Paired axial CT (left) and PSMA PET (right), 18F tracer. PET matrix 200×200, 4.1 mm in-plane voxel size.
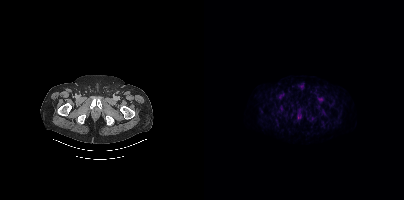
No PSMA-avid tumor lesions on this slice.